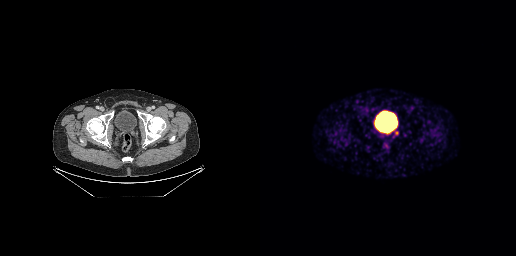
- Left: CT. Right: PSMA PET, same axial level, 68Ga tracer
- acquired on GE Discovery 690
- slice position z = -870 mm
Findings: Coordinates are pixels of the whole 516×256 image, on the PET (right) panel. (showing 1 of 2 foci) Small PSMA-avid focus (2 to 4 PET voxels across) near (center x, center y): (396, 133).